Two-panel axial: CT | PSMA PET, 68Ga-PSMA tracer. Acquired on Siemens Biograph 64-4R TruePoint. PET matrix 168×168, 4.1 mm in-plane voxel size.
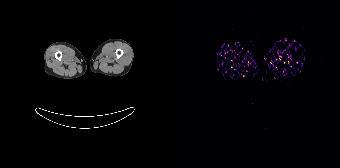
No tumor lesions annotated on this slice.